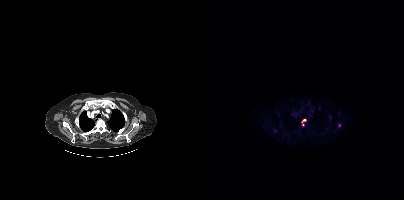
Coordinates are pixels of the whole 404×200 image, on the PET (right) panel. (showing 1 of 3 foci) PSMA-avid tumor lesion bounding box (x1, y1, x2, y2): x1=302 y1=119 x2=306 y2=122.